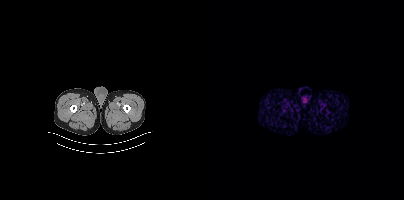
No PSMA-avid tumor lesions on this slice. Left: CT. Right: PSMA PET, same axial level, [68Ga]Ga-PSMA-11 tracer.